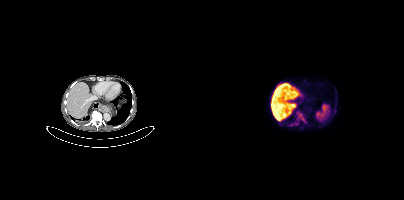
- Two-panel axial: CT | PSMA PET, 18F tracer
- slice 199 of 354
- PET matrix 200×200, 4.1 mm in-plane voxel size
Findings: Coordinates are pixels of the whole 404×200 image, on the PET (right) panel. PSMA-avid tumor lesion bounding boxes (x1, y1, x2, y2): x1=296 y1=111 x2=306 y2=122 | x1=294 y1=122 x2=298 y2=124. Small PSMA-avid focus (2 to 4 PET voxels across) near (center x, center y): (291, 124).